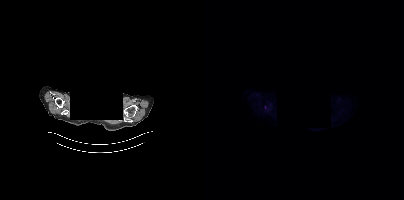
De-identified by setting a box covering the face to black before release.
Only PSMA-avid lesion pieces thinner than 2 PET voxels on this slice (not listed).